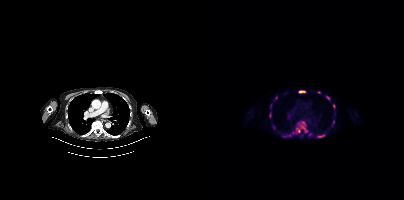
modality: PSMA PET/CT | tracer: [18F]PSMA-1007 | view: axial
Coordinates are pixels of the whole 404×200 image, on the PET (right) panel. (showing 11 of 13 foci) PSMA-avid tumor lesion bounding boxes (x0,y0,x1,y1): [282,121,308,137], [299,90,305,93], [320,134,325,137], [274,96,277,100], [269,113,271,117], [333,104,335,108]. Small PSMA-avid foci (2 to 4 PET voxels across) near (center x, center y): (327, 97), (310, 134), (318, 92), (271, 105), (333, 122).